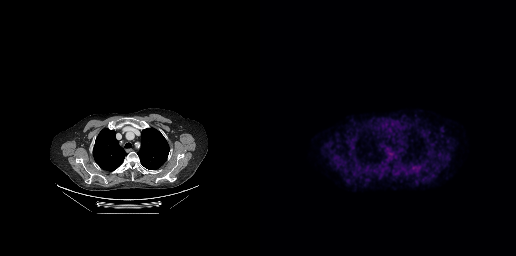
{"modality":"PSMA PET/CT","view":"axial","tracer":"18F-PSMA","image_size":[516,256],"boxes_on":"pet_panel","coord_format":"x0,y0,x1,y1","psma_avid_lesions":false}